Two-panel axial: CT | PSMA PET, 68Ga tracer. Acquired on Siemens Biograph 64-4R TruePoint.
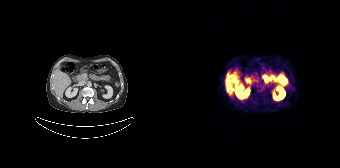
No tumor lesions annotated on this slice.